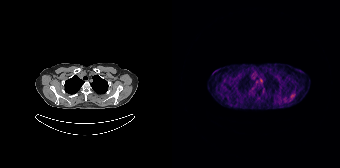
{"modality":"PSMA PET/CT","view":"axial","tracer":"[68Ga]Ga-PSMA-11","image_size":[340,168],"boxes_on":"pet_panel","coord_format":"x0,y0,x1,y1","psma_avid_lesions":false}